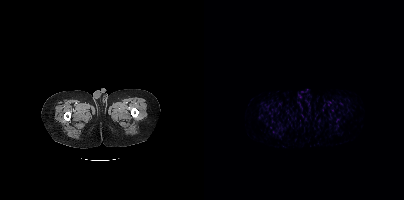
Findings: Negative for PSMA-avid disease on this slice.
Technique: Left: CT. Right: PSMA PET, same axial level, 68Ga tracer. acquired on Siemens Biograph mCT Flow 20. slice position z = 193 mm. PET matrix 200×200, 4.1 mm in-plane voxel size.